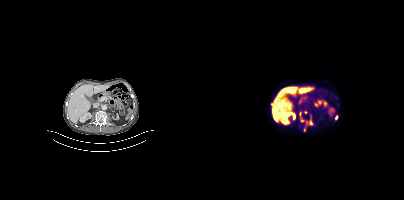
Findings: Coordinates are pixels of the whole 404×200 image, on the PET (right) panel. PSMA-avid tumor lesion bounding box (x1, y1, x2, y2): x1=299 y1=111 x2=313 y2=130. Small PSMA-avid foci (2 to 4 PET voxels across) near (center x, center y): (305, 112) | (336, 117).
Technique: Two-panel axial: CT | PSMA PET, 18F tracer. acquired on Siemens Biograph mCT Flow 20. slice 175 of 405. PET matrix 200×200, 4.1 mm in-plane voxel size.